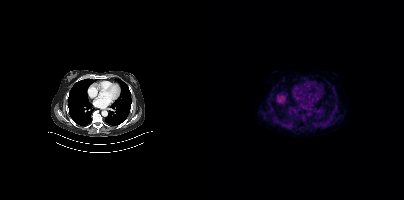
modality: PSMA PET/CT | tracer: 18F-PSMA | view: axial
No PSMA-avid tumor lesions on this slice.